modality: PSMA PET/CT | tracer: 18F-PSMA | view: axial | PET matrix: 200×200
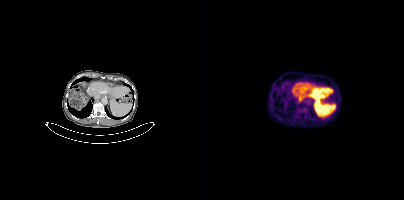
Negative for PSMA-avid disease on this slice.